Any black rectangle over the head is a privacy mask, not anatomy.
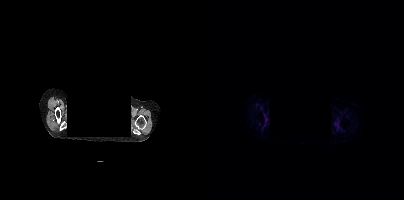
Negative for PSMA-avid disease on this slice.